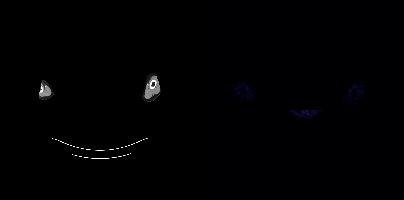
No PSMA-avid tumor lesions on this slice.
Face de-identified by blanking a block of the head.